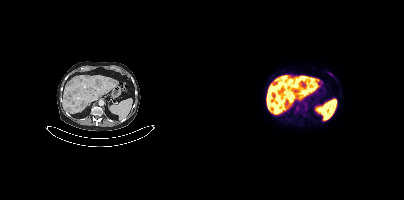
- Left: CT. Right: PSMA PET, same axial level, 18F-PSMA tracer
Findings: Coordinates are pixels of the whole 404×200 image, on the PET (right) panel. PSMA-avid tumor lesion bounding boxes (x0,y0,x1,y1): [270,106,279,114] [295,76,304,83] [270,98,275,103] [328,72,333,76].